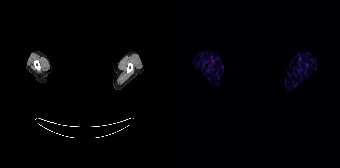
Negative for PSMA-avid disease on this slice.
The face region was removed for patient privacy by blanking a rectangle over the head.